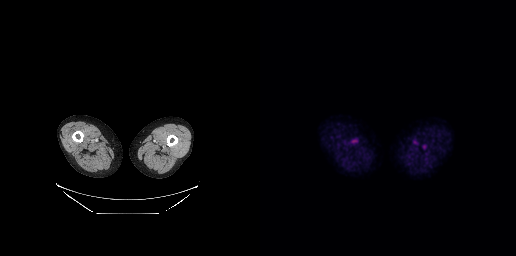
{"modality":"PSMA PET/CT","view":"axial","tracer":"18F-PSMA","image_size":[516,256],"boxes_on":"pet_panel","coord_format":"x0,y0,x1,y1","psma_avid_lesions":false}